- privacy masking over the head, with the pixels inside a rectangle set to black
- Paired axial CT (left) and PSMA PET (right), 18F tracer
- slice 383 of 417
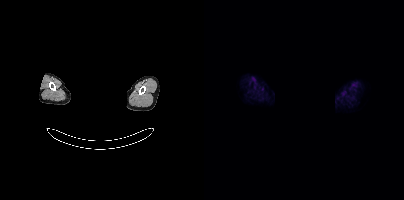
Findings: This slice has no annotated PSMA-avid lesion.